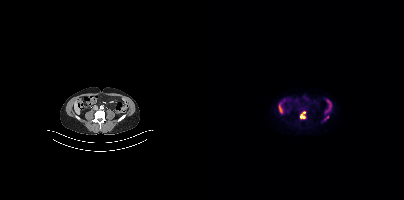
Coordinates are pixels of the whole 404×200 image, on the PET (right) panel. PSMA-avid tumor lesion bounding box (x0,y0,x1,y1): [300,111,305,118]. Small PSMA-avid focus (2 to 4 PET voxels across) near (center x, center y): (326, 117).